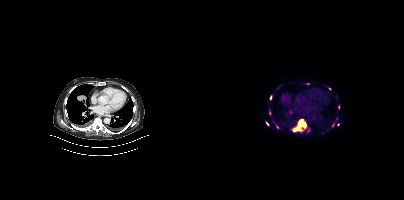
Coordinates are pixels of the whole 404×200 image, on the PET (right) panel. (showing 10 of 12 foci) PSMA-avid tumor lesion bounding box (x0, y0)-(x1, y1): (291, 118)-(307, 132). Small PSMA-avid foci (2 to 4 PET voxels across) near (center x, center y): (270, 97); (338, 106); (308, 129); (267, 123); (338, 124); (333, 125); (277, 127); (307, 83); (329, 88).